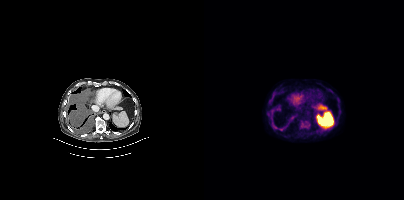
Coordinates are pixels of the whole 404×200 image, on the PET (right) panel. (showing 3 of 5 foci) PSMA-avid tumor lesion bounding box (x1, y1, x2, y2): x1=300 y1=120 x2=308 y2=128. Small PSMA-avid foci (2 to 4 PET voxels across) near (center x, center y): (268, 114) | (276, 127).